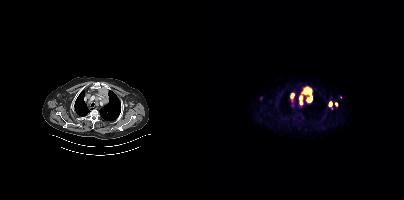
{"modality":"PSMA PET/CT","view":"axial","tracer":"[18F]PSMA-1007","image_size":[404,200],"boxes_on":"pet_panel","coord_format":"x0,y0,x1,y1","lesion_bboxes":[[299,86,312,105],[290,93,294,101],[329,101,332,106]],"small_foci_centers":[[336,104],[340,97],[260,97]]}